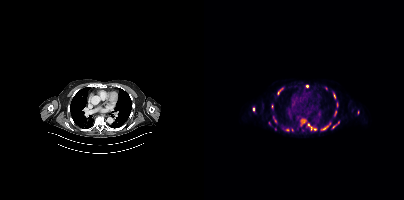
Paired axial CT (left) and PSMA PET (right), 18F tracer. Acquired on Siemens Biograph mCT Flow 20. Coordinates are pixels of the whole 404×200 image, on the PET (right) panel. (showing 14 of 19 foci) PSMA-avid tumor lesion bounding boxes (x0, y0)-(x1, y1): (321, 123)-(330, 130) | (308, 123)-(312, 130) | (278, 87)-(283, 94) | (333, 93)-(335, 98) | (334, 111)-(336, 115). Small PSMA-avid foci (2 to 4 PET voxels across) near (center x, center y): (334, 125) | (303, 121) | (315, 129) | (287, 130) | (253, 109) | (307, 86) | (273, 117) | (338, 122) | (275, 120).